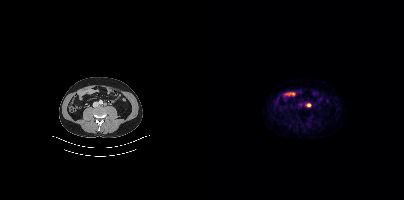
Coordinates are pixels of the whole 404×200 image, on the PET (right) panel. Small PSMA-avid focus (2 to 4 PET voxels across) near (center x, center y): (308, 105). Paired axial CT (left) and PSMA PET (right), [18F]PSMA-1007 tracer.